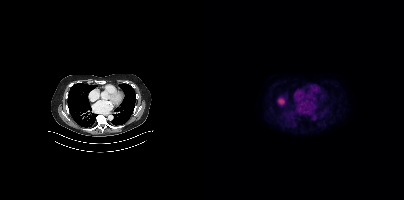
Two-panel axial: CT | PSMA PET, 18F tracer. PET matrix 200×200, 4.1 mm in-plane voxel size. This slice has no annotated PSMA-avid lesion.